Two-panel axial: CT | PSMA PET, 68Ga tracer. PET matrix 200×200, 4.1 mm in-plane voxel size.
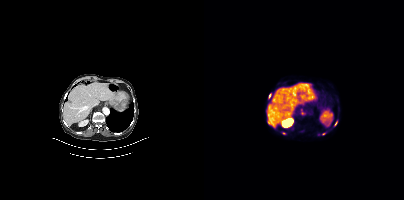
Coordinates are pixels of the whole 404×200 image, on the PET (right) panel. PSMA-avid tumor lesion bounding boxes (partial; 1 more focus not listed):
| # | x0 | y0 | x1 | y1 |
|---|---|---|---|---|
| 1 | 268 | 120 | 270 | 124 |
| 2 | 334 | 121 | 337 | 125 |
Small PSMA-avid foci (2 to 4 PET voxels across) near (center x, center y): (283, 133); (323, 133); (269, 95).